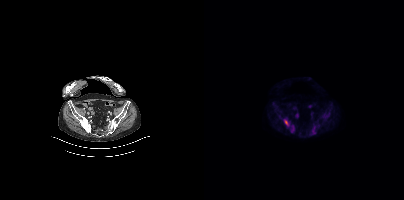
Coordinates are pixels of the whole 404×200 image, on the PET (right) panel. (showing 2 of 4 foci) PSMA-avid tumor lesion bounding boxes (x1, y1, x2, y2): x1=284 y1=120 x2=288 y2=125 | x1=291 y1=126 x2=294 y2=130.
modality: PSMA PET/CT | tracer: [18F]PSMA-1007 | view: axial